Technique: Left: CT. Right: PSMA PET, same axial level, [18F]PSMA-1007 tracer. slice position z = -1320 mm. PET matrix 200×200, 4.1 mm in-plane voxel size.
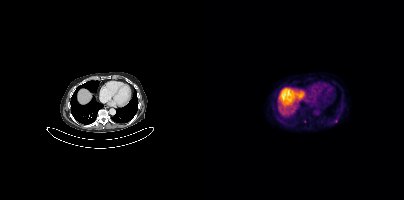
Findings: Only PSMA-avid lesion pieces thinner than 2 PET voxels on this slice (not listed).